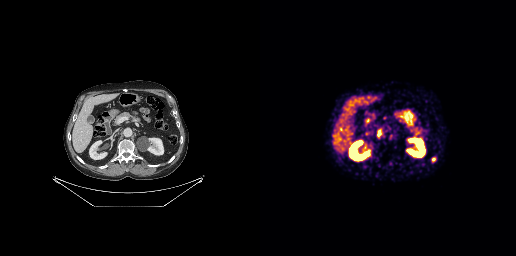
{"modality":"PSMA PET/CT","view":"axial","tracer":"68Ga-PSMA","image_size":[516,256],"boxes_on":"pet_panel","coord_format":"x0,y0,x1,y1","lesion_bboxes":[[377,129,381,135]],"small_foci_centers":[[433,158]]}